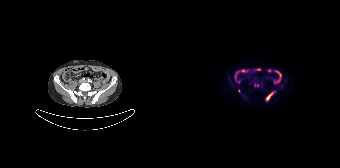
{"modality":"PSMA PET/CT","view":"axial","tracer":"18F-PSMA","image_size":[340,168],"boxes_on":"pet_panel","coord_format":"x0,y0,x1,y1","lesion_bboxes":[[266,91,274,100],[254,84,258,86]],"small_foci_centers":[[239,91],[229,77]]}